Two-panel axial: CT | PSMA PET, 18F-PSMA tracer. Acquired on Siemens Biograph mCT Flow 20. Slice position z = 222 mm. PET matrix 200×200, 4.1 mm in-plane voxel size.
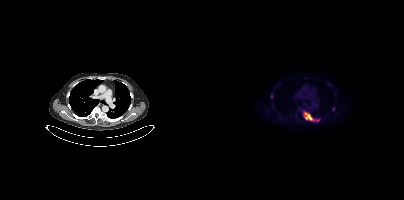
Coordinates are pixels of the whole 404×200 image, on the PET (right) panel. PSMA-avid tumor lesion bounding boxes (partial; 1 more focus not listed):
| # | x0 | y0 | x1 | y1 |
|---|---|---|---|---|
| 1 | 303 | 111 | 319 | 121 |